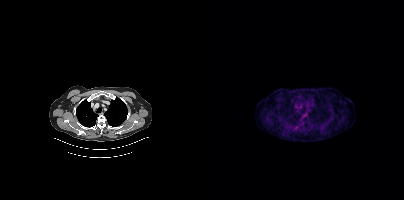
Negative for PSMA-avid disease on this slice.